Paired axial CT (left) and PSMA PET (right), 18F tracer. Slice 337 of 429.
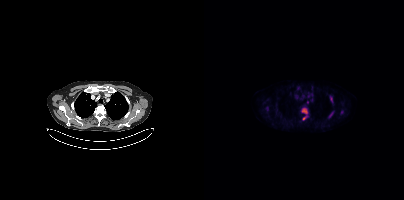
Coordinates are pixels of the whole 404×200 image, on the PET (right) panel. PSMA-avid tumor lesion bounding boxes (partial; 2 more foci not listed):
| # | x0 | y0 | x1 | y1 |
|---|---|---|---|---|
| 1 | 302 | 108 | 307 | 113 |
| 2 | 330 | 96 | 332 | 101 |
Small PSMA-avid foci (2 to 4 PET voxels across) near (center x, center y): (304, 118); (331, 114).